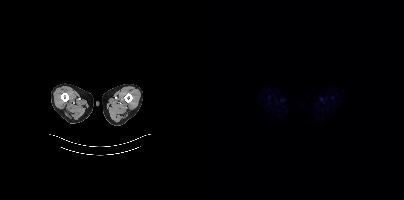
No tumor lesions annotated on this slice.